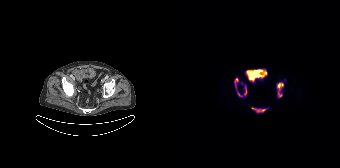
{"modality":"PSMA PET/CT","view":"axial","tracer":"18F","image_size":[340,168],"boxes_on":"pet_panel","coord_format":"x0,y0,x1,y1","lesion_bboxes":[[277,82,283,97],[251,107,266,112],[234,78,238,89],[244,85,247,95],[237,91,242,96]]}